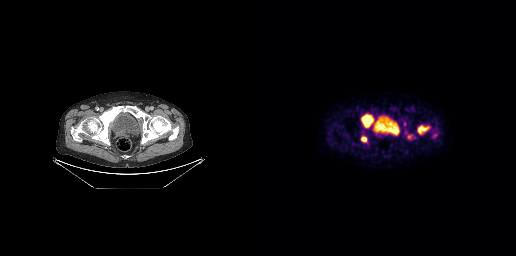
{"modality":"PSMA PET/CT","view":"axial","tracer":"18F","image_size":[516,256],"boxes_on":"pet_panel","coord_format":"x0,y0,x1,y1","lesion_bboxes":[[361,114,373,127],[417,124,430,134],[361,136,366,141],[403,121,406,126]],"small_foci_centers":[[409,137]]}